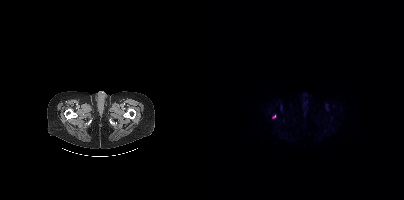
Two-panel axial: CT | PSMA PET, 18F-PSMA tracer. Only PSMA-avid lesion pieces thinner than 2 PET voxels on this slice (not listed).